Paired axial CT (left) and PSMA PET (right), 18F tracer. Slice 195 of 427.
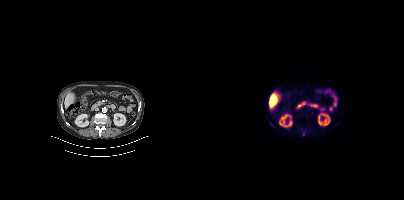
No PSMA-avid tumor lesions on this slice.